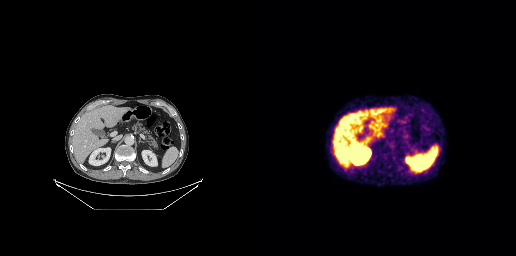
Technique: Left: CT. Right: PSMA PET, same axial level, 68Ga-PSMA tracer. slice position z = -591 mm. PET matrix 256×256, 2.7 mm in-plane voxel size.
Findings: Negative for PSMA-avid disease on this slice.